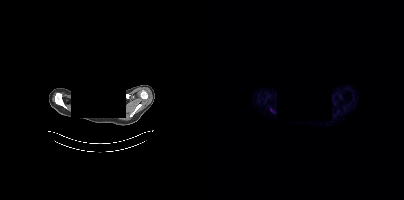
{"modality":"PSMA PET/CT","view":"axial","tracer":"68Ga-PSMA","image_size":[404,200],"boxes_on":"pet_panel","coord_format":"x0,y0,x1,y1","redaction":"facial region redacted","psma_avid_lesions":false}